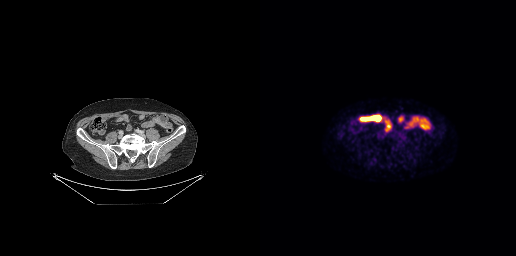
Two-panel axial: CT | PSMA PET, [18F]PSMA-1007 tracer. PET matrix 256×256, 2.7 mm in-plane voxel size. This slice has no annotated PSMA-avid lesion.